- Left: CT. Right: PSMA PET, same axial level, 18F-PSMA tracer
- PET matrix 256×256, 2.7 mm in-plane voxel size
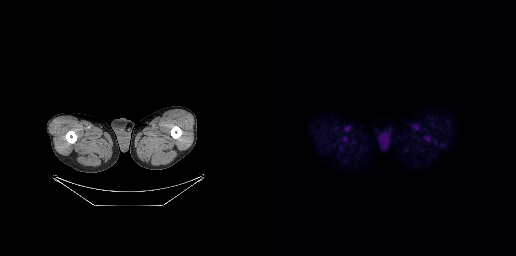
Findings: This slice has no annotated PSMA-avid lesion.